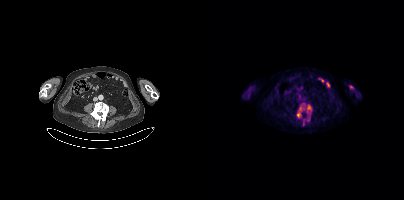
Coordinates are pixels of the whole 404×200 image, on the PET (right) panel. (showing 5 of 6 foci) PSMA-avid tumor lesion bounding boxes (x0,y0,x1,y1): [297,103,305,118], [306,104,311,114], [307,117,309,121]. Small PSMA-avid foci (2 to 4 PET voxels across) near (center x, center y): (351, 86), (303, 123).